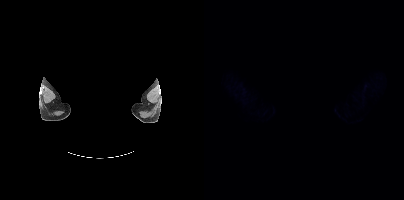
Negative for PSMA-avid disease on this slice.
deidentification: privacy mask over head | modality: PSMA PET/CT | tracer: [18F]PSMA-1007 | view: axial | PET matrix: 200×200